Left: CT. Right: PSMA PET, same axial level, 18F-PSMA tracer. Acquired on Siemens Biograph mCT Flow 20. PET matrix 200×200, 4.1 mm in-plane voxel size.
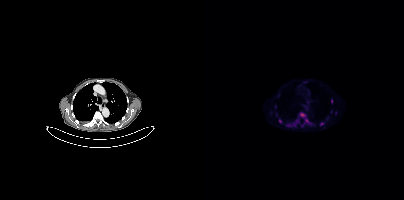
Coordinates are pixels of the whole 404×200 image, on the PET (right) panel. (showing 5 of 6 foci) PSMA-avid tumor lesion bounding box (x0, y0)-(x1, y1): (300, 113)-(305, 116). Small PSMA-avid foci (2 to 4 PET voxels across) near (center x, center y): (321, 123) | (307, 120) | (280, 121) | (331, 101).